Technique: Two-panel axial: CT | PSMA PET, [18F]PSMA-1007 tracer. slice position z = -224 mm.
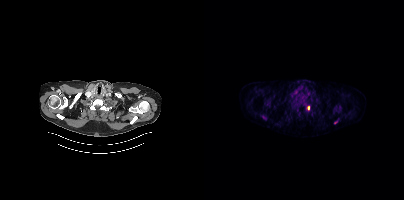
Findings: Coordinates are pixels of the whole 404×200 image, on the PET (right) panel. (showing 6 of 7 foci) PSMA-avid tumor lesion bounding boxes (x0,y0,x1,y1): [262,115,266,120] [291,106,296,109]. Small PSMA-avid foci (2 to 4 PET voxels across) near (center x, center y): (301, 99) (336, 121) (308, 107) (299, 111).